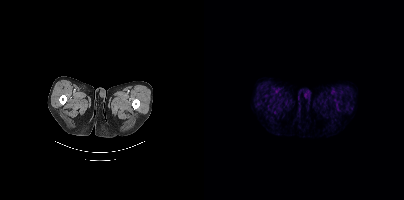
Two-panel axial: CT | PSMA PET, [18F]PSMA-1007 tracer. Acquired on Siemens Biograph mCT Flow 20. Slice position z = -544 mm. This slice has no annotated PSMA-avid lesion.